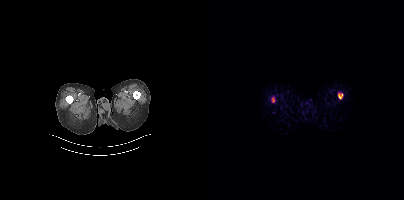
This slice has no annotated PSMA-avid lesion.